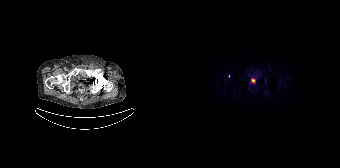
{"modality":"PSMA PET/CT","view":"axial","tracer":"18F-PSMA","image_size":[340,168],"boxes_on":"pet_panel","coord_format":"x0,y0,x1,y1","partial":true,"lesion_bboxes":[]}